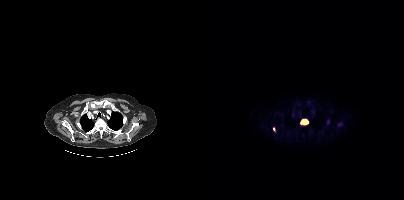
- Paired axial CT (left) and PSMA PET (right), [18F]PSMA-1007 tracer
- acquired on Siemens Biograph mCT Flow 20
- slice position z = -950 mm
- PET matrix 200×200, 4.1 mm in-plane voxel size
Findings: Coordinates are pixels of the whole 404×200 image, on the PET (right) panel. PSMA-avid tumor lesion bounding box (x0, y0)-(x1, y1): (300, 118)-(309, 124). Small PSMA-avid focus (2 to 4 PET voxels across) near (center x, center y): (273, 129).